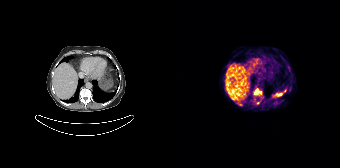
Findings: Coordinates are pixels of the whole 340×168 image, on the PET (right) panel. PSMA-avid tumor lesion bounding boxes (x0, y0)-(x1, y1): (254, 88)-(261, 94); (238, 103)-(242, 105). Small PSMA-avid focus (2 to 4 PET voxels across) near (center x, center y): (257, 102).
- Two-panel axial: CT | PSMA PET, 68Ga tracer